modality: PSMA PET/CT | tracer: 68Ga-PSMA | view: axial | deidentification: rectangular block over head set to black
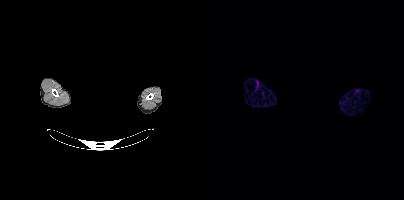
No PSMA-avid tumor lesions on this slice.